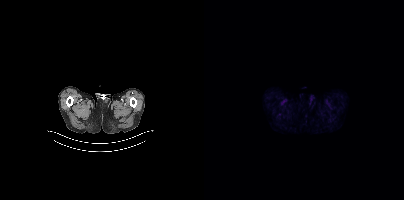
Two-panel axial: CT | PSMA PET, 18F tracer. PET matrix 200×200, 4.1 mm in-plane voxel size. No PSMA-avid tumor lesions on this slice.